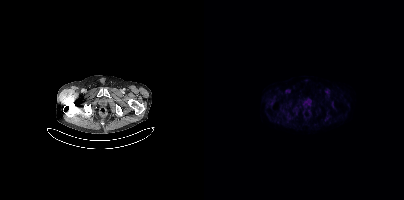
This slice has no annotated PSMA-avid lesion.